Technique: Left: CT. Right: PSMA PET, same axial level, [18F]PSMA-1007 tracer. acquired on Siemens Biograph mCT Flow 20. PET matrix 200×200, 4.1 mm in-plane voxel size.
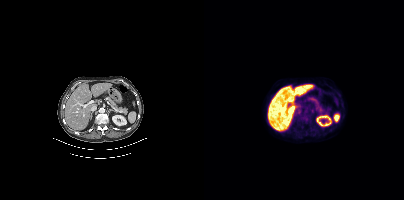
Findings: Negative for PSMA-avid disease on this slice.